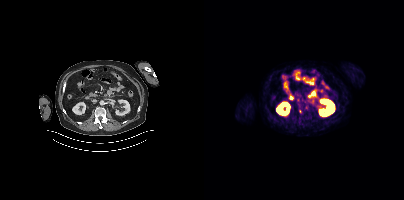
{"image_size":[404,200],"boxes_on":"pet_panel","coord_format":"x0,y0,x1,y1","partial":true,"lesion_bboxes":[],"modality":"PSMA PET/CT","view":"axial","tracer":"68Ga"}